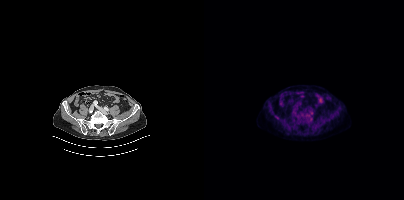
Paired axial CT (left) and PSMA PET (right), 18F tracer. Slice 146 of 442. PET matrix 200×200, 4.1 mm in-plane voxel size. Coordinates are pixels of the whole 404×200 image, on the PET (right) panel. (showing 1 of 2 foci) Small PSMA-avid focus (2 to 4 PET voxels across) near (center x, center y): (294, 112).